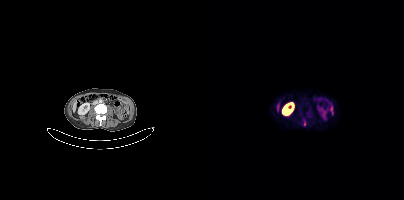
{"modality":"PSMA PET/CT","view":"axial","tracer":"68Ga","image_size":[404,200],"boxes_on":"pet_panel","coord_format":"x0,y0,x1,y1","lesion_bboxes":[[303,120,305,125]]}